Two-panel axial: CT | PSMA PET, 68Ga tracer. Acquired on Siemens Biograph mCT Flow 20. PET matrix 200×200, 4.1 mm in-plane voxel size.
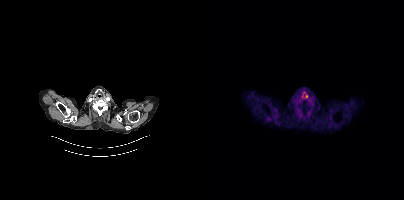
This slice has no annotated PSMA-avid lesion.